Technique: Two-panel axial: CT | PSMA PET, 18F-PSMA tracer. slice position z = -971 mm.
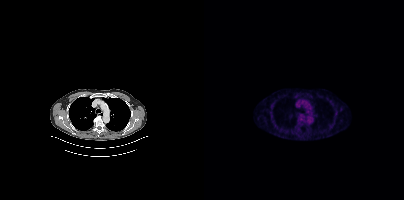
Findings: Only PSMA-avid lesion pieces thinner than 2 PET voxels on this slice (not listed).